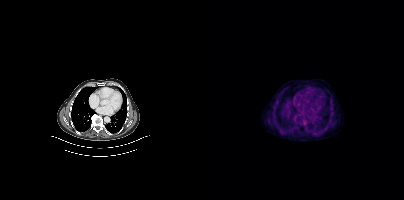
Technique: Left: CT. Right: PSMA PET, same axial level, 18F-PSMA tracer. slice position z = 358 mm. PET matrix 200×200, 4.1 mm in-plane voxel size.
Findings: Only PSMA-avid lesion pieces thinner than 2 PET voxels on this slice (not listed).